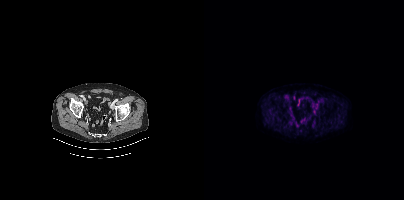
Technique: Left: CT. Right: PSMA PET, same axial level, 18F tracer. acquired on Siemens Biograph mCT Flow 20. slice position z = -1499 mm.
Findings: No tumor lesions annotated on this slice.